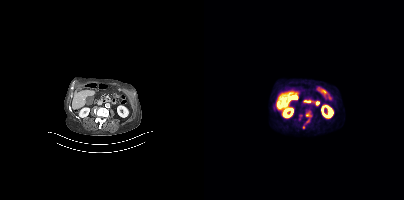
Left: CT. Right: PSMA PET, same axial level, 18F-PSMA tracer. Slice position z = -1255 mm. PET matrix 200×200, 4.1 mm in-plane voxel size. Coordinates are pixels of the whole 404×200 image, on the PET (right) panel. (showing 4 of 5 foci) PSMA-avid tumor lesion bounding box (x1, y1, x2, y2): x1=305 y1=111 x2=311 y2=117. Small PSMA-avid foci (2 to 4 PET voxels across) near (center x, center y): (307, 120); (274, 110); (303, 127).